Technique: Paired axial CT (left) and PSMA PET (right), [18F]PSMA-1007 tracer. acquired on Siemens Biograph mCT Flow 20. slice position z = -1435 mm. PET matrix 200×200, 4.1 mm in-plane voxel size.
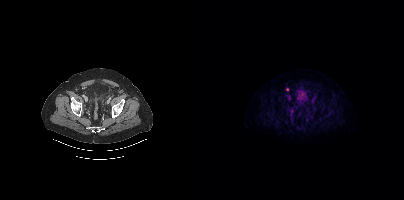
Findings: Coordinates are pixels of the whole 404×200 image, on the PET (right) panel. Small PSMA-avid focus (2 to 4 PET voxels across) near (center x, center y): (287, 89).